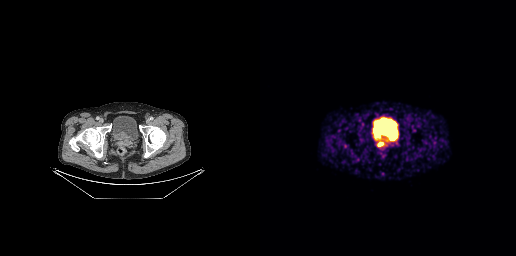
modality: PSMA PET/CT | tracer: [68Ga]Ga-PSMA-11 | view: axial | PET matrix: 256×256
Coordinates are pixels of the whole 516×256 image, on the PET (right) panel. PSMA-avid tumor lesion bounding box (x1, y1, x2, y2): x1=377 y1=142 x2=383 y2=146.